Technique: Two-panel axial: CT | PSMA PET, 18F-PSMA tracer. acquired on Siemens Biograph mCT Flow 20. slice 100 of 454. PET matrix 200×200, 4.1 mm in-plane voxel size.
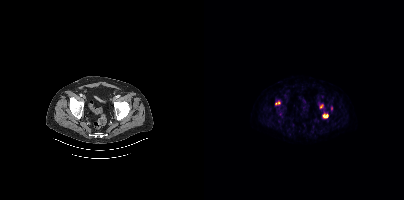
Findings: Coordinates are pixels of the whole 404×200 image, on the PET (right) panel. (showing 3 of 4 foci) PSMA-avid tumor lesion bounding boxes (x1, y1, x2, y2): x1=322 y1=113 x2=328 y2=118 | x1=275 y1=101 x2=280 y2=104 | x1=320 y1=104 x2=323 y2=108.